Left: CT. Right: PSMA PET, same axial level, 18F-PSMA tracer. Slice 104 of 405.
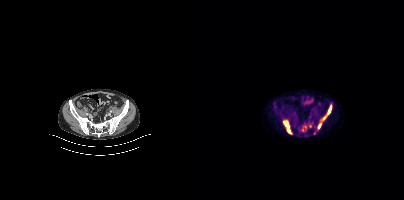
Coordinates are pixels of the whole 404×200 image, on the PET (right) panel. PSMA-avid tumor lesion bounding boxes:
| # | x0 | y0 | x1 | y1 |
|---|---|---|---|---|
| 1 | 318 | 105 | 331 | 128 |
| 2 | 283 | 120 | 291 | 133 |
Small PSMA-avid foci (2 to 4 PET voxels across) near (center x, center y): (302, 130); (305, 127); (310, 125).